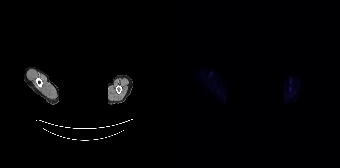
- de-identified by setting a box covering the face to black before release
- Paired axial CT (left) and PSMA PET (right), 18F tracer
- acquired on Siemens Biograph 64-4R TruePoint
- PET matrix 168×168, 4.1 mm in-plane voxel size
Findings: This slice has no annotated PSMA-avid lesion.